- a rectangle over the head was blacked out to remove identifiable facial features
- Left: CT. Right: PSMA PET, same axial level, 18F-PSMA tracer
- acquired on Siemens Biograph mCT Flow 20
- PET matrix 200×200, 4.1 mm in-plane voxel size
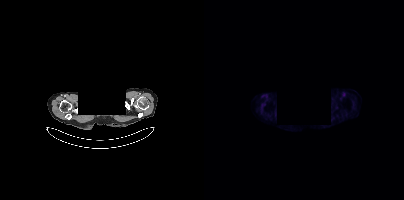
Findings: Negative for PSMA-avid disease on this slice.